Paired axial CT (left) and PSMA PET (right), 68Ga-PSMA tracer. Acquired on Siemens Biograph mCT Flow 20. Slice 95 of 413. PET matrix 200×200, 4.1 mm in-plane voxel size.
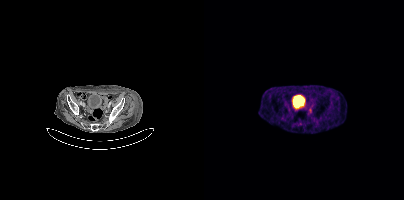
Coordinates are pixels of the whole 404×200 image, on the PET (right) panel. Small PSMA-avid focus (2 to 4 PET voxels across) near (center x, center y): (310, 110).